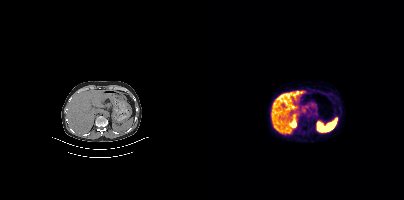
This slice has no annotated PSMA-avid lesion. Two-panel axial: CT | PSMA PET, 68Ga tracer. Acquired on Siemens Biograph mCT Flow 20.